- Paired axial CT (left) and PSMA PET (right), [18F]PSMA-1007 tracer
- PET matrix 168×168, 4.1 mm in-plane voxel size
- an anonymization step blacked out a rectangle over the head in this scan
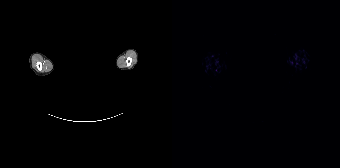
Findings: This slice has no annotated PSMA-avid lesion.